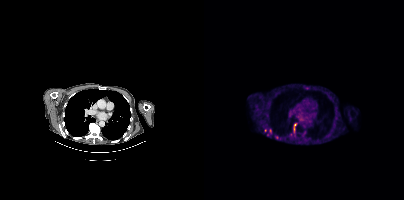
modality: PSMA PET/CT | tracer: 18F-PSMA | view: axial | PET matrix: 200×200
Coordinates are pixels of the whole 404×200 image, on the PET (right) panel. (showing 5 of 7 foci) PSMA-avid tumor lesion bounding box (x0,y0,x1,y1): [293,123,296,132]. Small PSMA-avid foci (2 to 4 PET voxels across) near (center x, center y): (268, 135) (267, 115) (270, 130) (265, 130).